modality: PSMA PET/CT | tracer: 68Ga | view: axial | PET matrix: 200×200
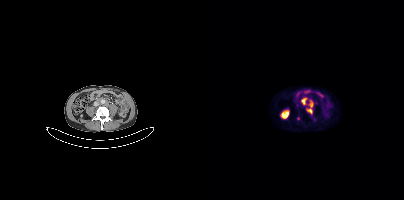
Coordinates are pixels of the whole 404×200 image, on the PET (right) panel. PSMA-avid tumor lesion bounding boxes (x0, y0)-(x1, y1): (306, 101)-(313, 113); (301, 98)-(306, 104). Small PSMA-avid foci (2 to 4 PET voxels across) near (center x, center y): (298, 118); (315, 119); (297, 105).